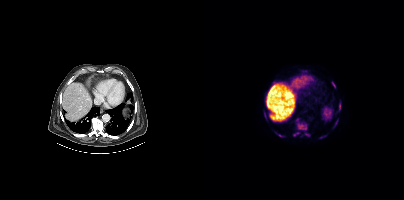
Left: CT. Right: PSMA PET, same axial level, [18F]PSMA-1007 tracer. Slice 253 of 423. PET matrix 200×200, 4.1 mm in-plane voxel size.
Coordinates are pixels of the whole 404×200 image, on the PET (right) panel. PSMA-avid tumor lesion bounding boxes (partial; 2 more foci not listed):
| # | x0 | y0 | x1 | y1 |
|---|---|---|---|---|
| 1 | 296 | 118 | 307 | 130 |
| 2 | 293 | 132 | 299 | 136 |
| 3 | 332 | 82 | 335 | 87 |
| 4 | 305 | 133 | 309 | 136 |
Small PSMA-avid foci (2 to 4 PET voxels across) near (center x, center y): (265, 117); (276, 133); (280, 135); (269, 118).